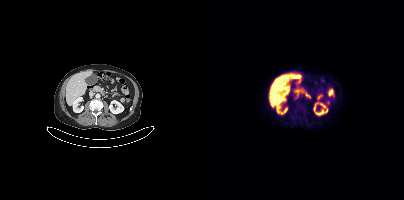
{"modality":"PSMA PET/CT","view":"axial","tracer":"18F","image_size":[404,200],"boxes_on":"pet_panel","coord_format":"x0,y0,x1,y1","psma_avid_lesions":false}